Technique: Paired axial CT (left) and PSMA PET (right), [18F]PSMA-1007 tracer. acquired on Siemens Biograph mCT Flow 20. slice position z = -1506 mm.
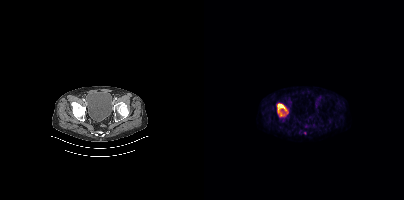
Findings: Coordinates are pixels of the whole 404×200 image, on the PET (right) panel. (showing 1 of 2 foci) PSMA-avid tumor lesion bounding box (x1, y1, x2, y2): x1=277 y1=103 x2=288 y2=116.